- Two-panel axial: CT | PSMA PET, 18F-PSMA tracer
- slice position z = -660 mm
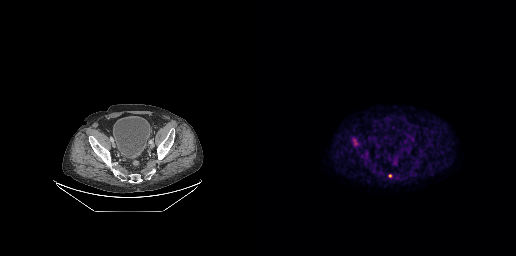
Findings: Coordinates are pixels of the whole 516×256 image, on the PET (right) panel. Small PSMA-avid foci (2 to 4 PET voxels across) near (center x, center y): (389, 175) | (355, 141).